The face region was removed for patient privacy by blanking a rectangle over the head.
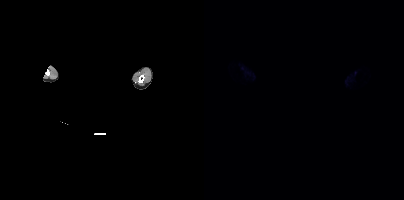
This slice has no annotated PSMA-avid lesion.